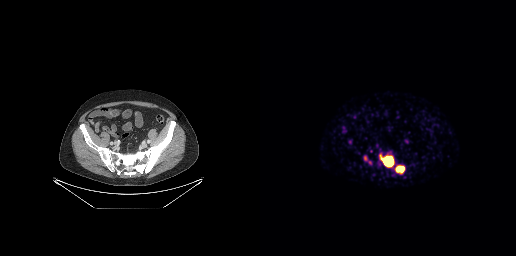
Coordinates are pixels of the whole 516×256 image, on the PET (right) panel. PSMA-avid tumor lesion bounding boxes (x0,y0,x1,y1): [380,155,393,166]; [396,166,404,172].